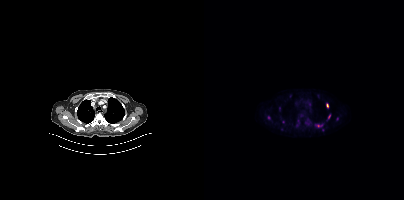
modality: PSMA PET/CT | tracer: 18F-PSMA | view: axial
Coordinates are pixels of the whole 404×200 image, on the PET (right) panel. (showing 2 of 5 foci) Small PSMA-avid foci (2 to 4 PET voxels across) near (center x, center y): (327, 105); (318, 125).